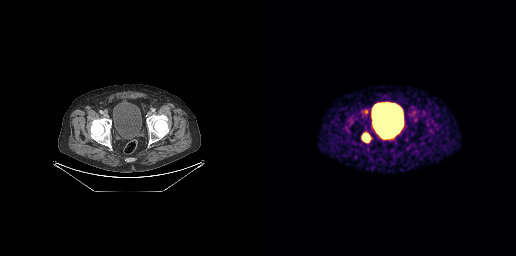
Findings: Coordinates are pixels of the whole 516×256 image, on the PET (right) panel. PSMA-avid tumor lesion bounding box (x1, y1, x2, y2): x1=362 y1=133 x2=369 y2=142. Small PSMA-avid focus (2 to 4 PET voxels across) near (center x, center y): (366, 111).
- Two-panel axial: CT | PSMA PET, 68Ga-PSMA tracer
- acquired on GE Discovery 690
- slice 57 of 263
- PET matrix 256×256, 2.7 mm in-plane voxel size